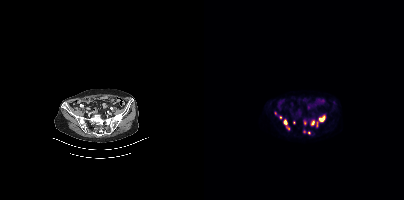
Coordinates are pixels of the whole 404×200 image, on the PET (right) panel. (showing 9 of 11 foci) PSMA-avid tumor lesion bounding boxes (x1, y1, x2, y2): x1=284 y1=120 x2=289 y2=130 | x1=319 y1=116 x2=324 y2=121. Small PSMA-avid foci (2 to 4 PET voxels across) near (center x, center y): (313, 123) | (309, 133) | (275, 113) | (280, 117) | (304, 122) | (304, 131) | (333, 102). Two-panel axial: CT | PSMA PET, [68Ga]Ga-PSMA-11 tracer. Acquired on Siemens Biograph mCT Flow 20.